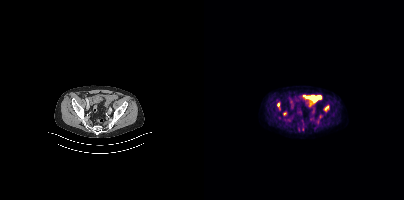
{"modality":"PSMA PET/CT","view":"axial","tracer":"[18F]PSMA-1007","image_size":[404,200],"boxes_on":"pet_panel","coord_format":"x0,y0,x1,y1","lesion_bboxes":[[325,105,329,111]],"small_foci_centers":[[278,104]]}